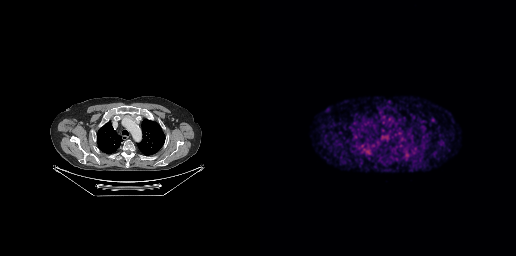
This slice has no annotated PSMA-avid lesion. Two-panel axial: CT | PSMA PET, [68Ga]Ga-PSMA-11 tracer. Slice 209 of 263.